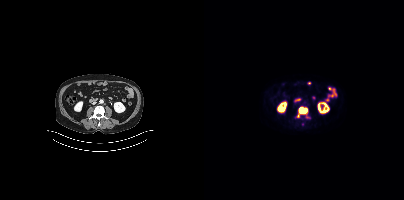
Coordinates are pixels of the whole 404×200 image, on the PET (right) panel. PSMA-avid tumor lesion bounding box (x0, y0)-(x1, y1): (296, 106)-(309, 118). Left: CT. Right: PSMA PET, same axial level, 18F-PSMA tracer.